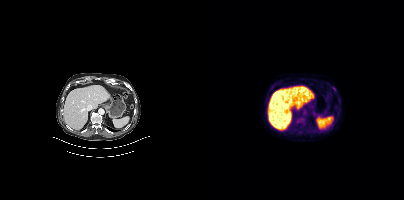
modality: PSMA PET/CT | tracer: 18F | view: axial
Coordinates are pixels of the whole 404×200 image, on the PET (right) panel. Small PSMA-avid focus (2 to 4 PET voxels across) near (center x, center y): (302, 121).